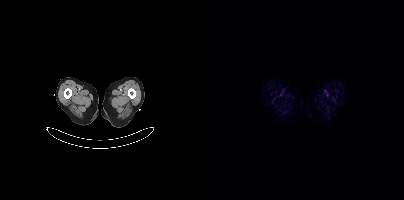
Paired axial CT (left) and PSMA PET (right), [18F]PSMA-1007 tracer. Slice position z = -1792 mm. No tumor lesions annotated on this slice.